Technique: Left: CT. Right: PSMA PET, same axial level, 18F-PSMA tracer. slice position z = 66 mm.
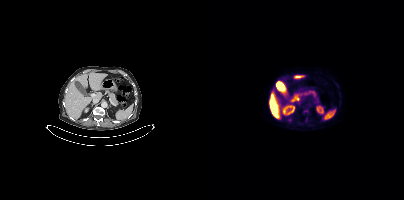
Findings: Coordinates are pixels of the whole 404×200 image, on the PET (right) panel. Small PSMA-avid focus (2 to 4 PET voxels across) near (center x, center y): (289, 119).